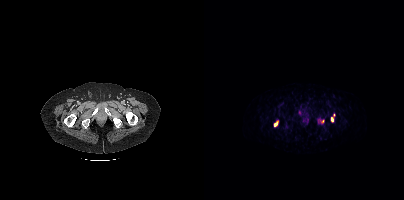
{"modality":"PSMA PET/CT","view":"axial","tracer":"[68Ga]Ga-PSMA-11","image_size":[404,200],"boxes_on":"pet_panel","coord_format":"x0,y0,x1,y1","partial":true,"lesion_bboxes":[[274,120,278,126],[318,119,324,123],[331,117,333,121]]}